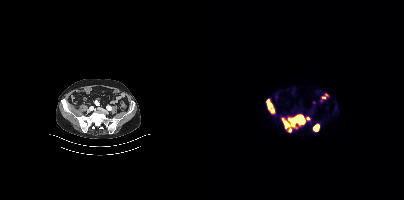
Two-panel axial: CT | PSMA PET, 18F-PSMA tracer.
Coordinates are pixels of the whole 404×200 image, on the PET (right) panel. PSMA-avid tumor lesion bounding boxes:
| # | x0 | y0 | x1 | y1 |
|---|---|---|---|---|
| 1 | 282 | 115 | 305 | 131 |
| 2 | 266 | 99 | 274 | 113 |
| 3 | 313 | 124 | 319 | 131 |
Small PSMA-avid focus (2 to 4 PET voxels across) near (center x, center y): (308, 118).